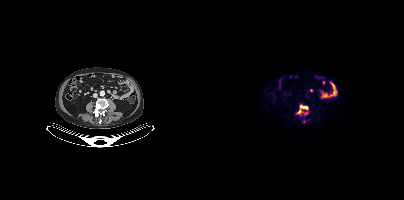
{"image_size":[404,200],"boxes_on":"pet_panel","coord_format":"x0,y0,x1,y1","lesion_bboxes":[[297,110,306,114],[300,105,307,108]],"modality":"PSMA PET/CT","view":"axial","tracer":"[18F]PSMA-1007"}